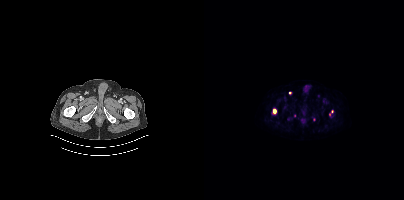
{"modality":"PSMA PET/CT","view":"axial","tracer":"18F","image_size":[404,200],"boxes_on":"pet_panel","coord_format":"x0,y0,x1,y1","partial":true,"lesion_bboxes":[[273,108,276,113]],"small_foci_centers":[[290,93],[332,111],[329,114]]}